Paired axial CT (left) and PSMA PET (right), 18F-PSMA tracer. Acquired on Siemens Biograph 64-4R TruePoint. PET matrix 168×168, 4.1 mm in-plane voxel size.
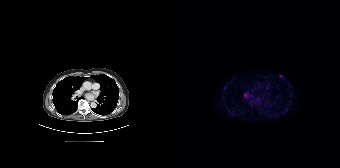
Coordinates are pixels of the whole 340×168 image, on the PET (right) panel. Small PSMA-avid foci (2 to 4 PET voxels across) near (center x, center y): (225, 87) / (280, 75).